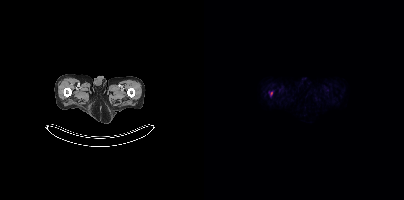
Coordinates are pixels of the whole 404×200 image, on the PET (right) panel. Small PSMA-avid focus (2 to 4 PET voxels across) near (center x, center y): (271, 93). Two-panel axial: CT | PSMA PET, 18F tracer. Acquired on Siemens Biograph mCT Flow 20. Slice position z = -1067 mm. PET matrix 200×200, 4.1 mm in-plane voxel size.